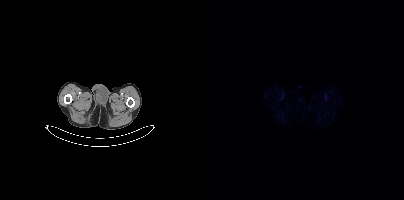
No PSMA-avid tumor lesions on this slice. Paired axial CT (left) and PSMA PET (right), 18F tracer. Acquired on Siemens Biograph mCT Flow 20. PET matrix 200×200, 4.1 mm in-plane voxel size.